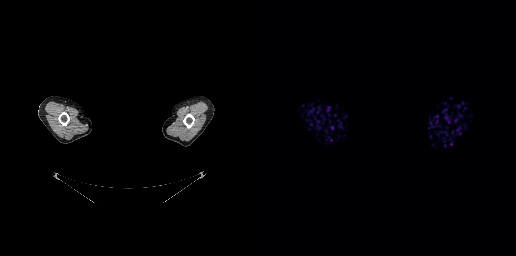
{"modality":"PSMA PET/CT","view":"axial","tracer":"68Ga","image_size":[516,256],"boxes_on":"pet_panel","coord_format":"x0,y0,x1,y1","deidentification":"rectangular block over head set to black","psma_avid_lesions":false}